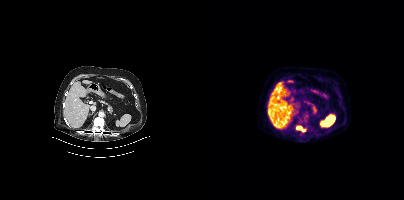
Left: CT. Right: PSMA PET, same axial level, 18F-PSMA tracer. Acquired on Siemens Biograph mCT Flow 20. PET matrix 200×200, 4.1 mm in-plane voxel size.
Coordinates are pixels of the whole 404×200 image, on the PET (right) panel. PSMA-avid tumor lesion bounding boxes:
| # | x0 | y0 | x1 | y1 |
|---|---|---|---|---|
| 1 | 296 | 126 | 304 | 131 |